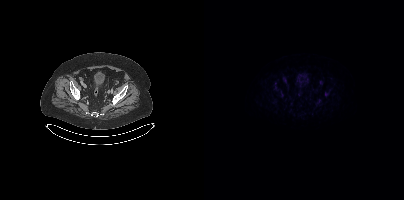
Coordinates are pixels of the whole 404×200 image, on the PET (right) panel. Small PSMA-avid focus (2 to 4 PET voxels across) near (center x, center y): (326, 94). Left: CT. Right: PSMA PET, same axial level, 18F tracer. Slice 98 of 446. PET matrix 200×200, 4.1 mm in-plane voxel size.